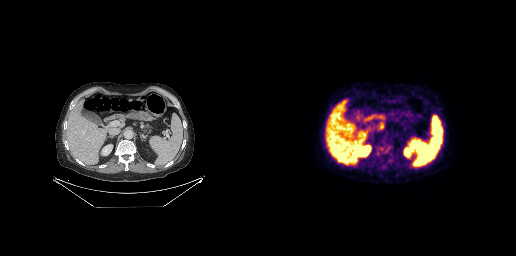
Findings: Negative for PSMA-avid disease on this slice.
Technique: Paired axial CT (left) and PSMA PET (right), 18F tracer.